- Paired axial CT (left) and PSMA PET (right), 68Ga tracer
- slice position z = -1500 mm
- PET matrix 200×200, 4.1 mm in-plane voxel size
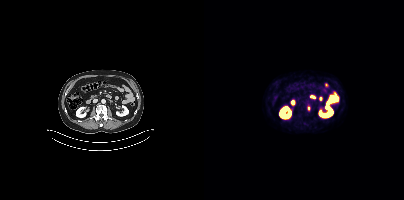
Findings: Coordinates are pixels of the whole 404×200 image, on the PET (right) panel. PSMA-avid tumor lesion bounding box (x0, y0)-(x1, y1): (307, 106)-(310, 110).